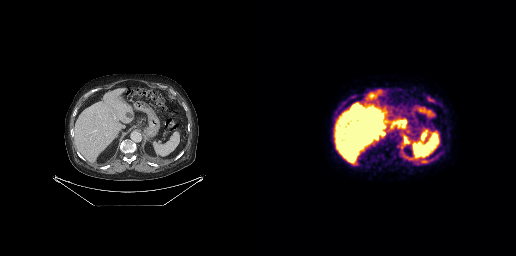
Coordinates are pixels of the whole 516×256 image, on the PET (right) panel. PSMA-avid tumor lesion bounding box (x0,y0,x1,y1): [428,97,433,101].